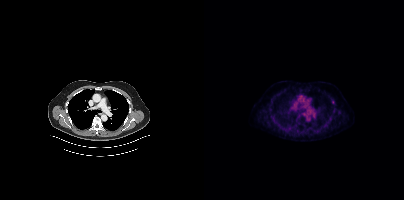
Coordinates are pixels of the whole 404×200 image, on the PET (right) panel. Small PSMA-avid focus (2 to 4 PET voxels across) near (center x, center y): (333, 102).